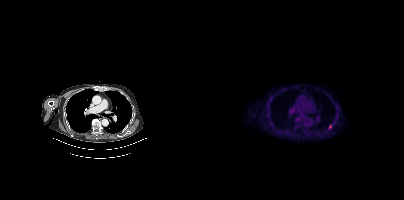
Paired axial CT (left) and PSMA PET (right), [18F]PSMA-1007 tracer. Acquired on Siemens Biograph mCT Flow 20. Slice 297 of 411. PET matrix 200×200, 4.1 mm in-plane voxel size. Coordinates are pixels of the whole 404×200 image, on the PET (right) panel. Small PSMA-avid focus (2 to 4 PET voxels across) near (center x, center y): (330, 126).